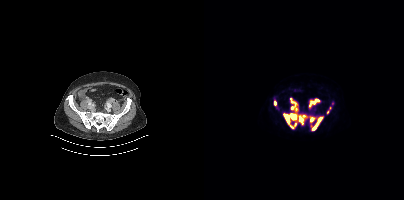
Technique: Paired axial CT (left) and PSMA PET (right), 18F-PSMA tracer. slice position z = -1505 mm.
Findings: Coordinates are pixels of the whole 404×200 image, on the PET (right) panel. (showing 7 of 8 foci) PSMA-avid tumor lesion bounding boxes (x1, y1, x2, y2): x1=283 y1=113 x2=306 y2=128 | x1=311 y1=116 x2=323 y2=130 | x1=290 y1=98 x2=297 y2=111 | x1=309 y1=98 x2=319 y2=107 | x1=310 y1=117 x2=315 y2=122 | x1=274 y1=101 x2=276 y2=105. Small PSMA-avid focus (2 to 4 PET voxels across) near (center x, center y): (327, 112).